Technique: Paired axial CT (left) and PSMA PET (right), 18F-PSMA tracer. PET matrix 256×256, 2.7 mm in-plane voxel size.
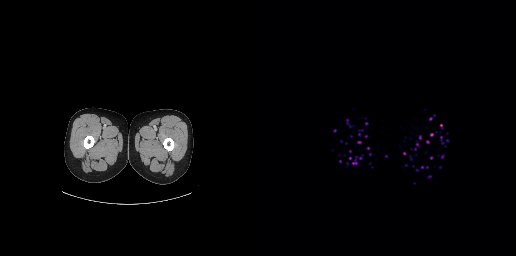
Findings: Negative for PSMA-avid disease on this slice.